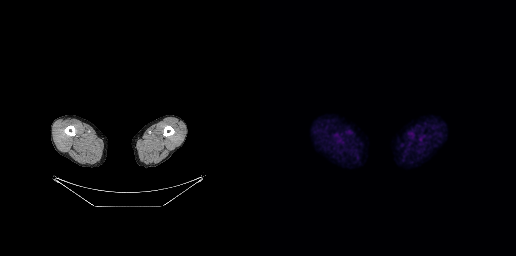
modality: PSMA PET/CT | tracer: 18F | view: axial
No PSMA-avid tumor lesions on this slice.